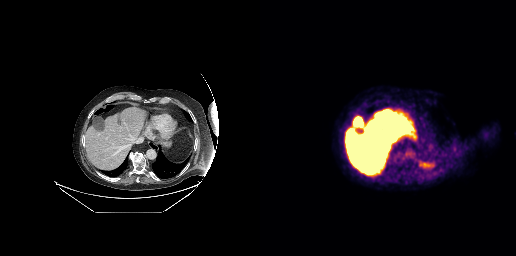
{"modality":"PSMA PET/CT","view":"axial","tracer":"18F-PSMA","image_size":[516,256],"boxes_on":"pet_panel","coord_format":"x0,y0,x1,y1","psma_avid_lesions":false}